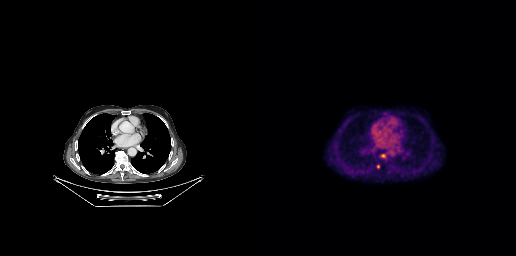
{"modality":"PSMA PET/CT","view":"axial","tracer":"[18F]PSMA-1007","image_size":[516,256],"boxes_on":"pet_panel","coord_format":"x0,y0,x1,y1","lesion_bboxes":[],"small_foci_centers":[[378,167]]}